modality: PSMA PET/CT | tracer: 18F | view: axial
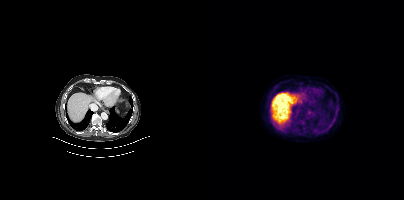
No PSMA-avid tumor lesions on this slice.